- Two-panel axial: CT | PSMA PET, [18F]PSMA-1007 tracer
- acquired on Siemens Biograph mCT Flow 20
- PET matrix 200×200, 4.1 mm in-plane voxel size
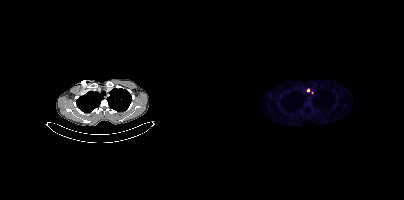
Findings: Coordinates are pixels of the whole 404×200 image, on the PET (right) panel. Small PSMA-avid foci (2 to 4 PET voxels across) near (center x, center y): (308, 90); (312, 92).